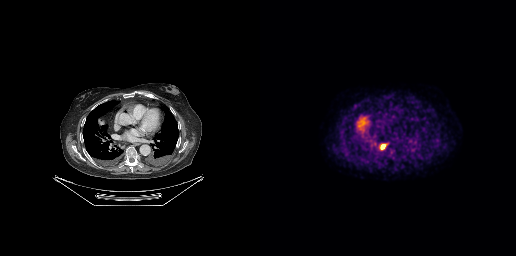
modality: PSMA PET/CT | tracer: 18F-PSMA | view: axial
Coordinates are pixels of the whole 516×256 image, on the PET (right) panel. PSMA-avid tumor lesion bounding box (x0,y0,x1,y1): [377,143,385,149]. Small PSMA-avid focus (2 to 4 PET voxels across) near (center x, center y): (387, 143).